- Two-panel axial: CT | PSMA PET, [18F]PSMA-1007 tracer
- acquired on Siemens Biograph mCT Flow 20
- PET matrix 200×200, 4.1 mm in-plane voxel size
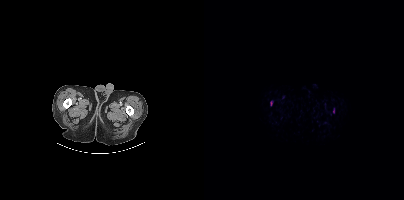
Findings: Coordinates are pixels of the whole 404×200 image, on the PET (right) panel. PSMA-avid tumor lesion bounding box (x1, y1, x2, y2): x1=333 y1=108 x2=334 y2=113. Small PSMA-avid focus (2 to 4 PET voxels across) near (center x, center y): (271, 103).